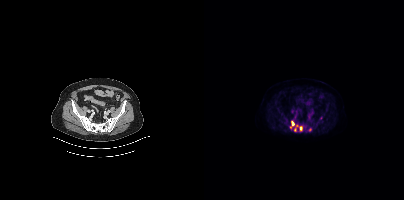
Left: CT. Right: PSMA PET, same axial level, [18F]PSMA-1007 tracer. Coordinates are pixels of the whole 404×200 image, on the PET (right) panel. (showing 3 of 4 foci) PSMA-avid tumor lesion bounding boxes (x0,y0,x1,y1): [294,125,302,131] [290,120,294,128]. Small PSMA-avid focus (2 to 4 PET voxels across) near (center x, center y): (309, 129).